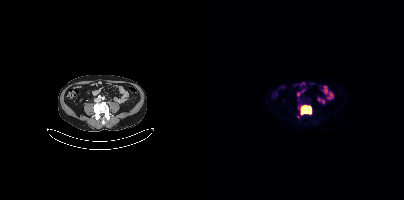
- Left: CT. Right: PSMA PET, same axial level, 18F-PSMA tracer
- slice 138 of 403
- PET matrix 200×200, 4.1 mm in-plane voxel size
Findings: Coordinates are pixels of the whole 404×200 image, on the PET (right) panel. PSMA-avid tumor lesion bounding box (x0, y0)-(x1, y1): (298, 104)-(311, 114). Small PSMA-avid foci (2 to 4 PET voxels across) near (center x, center y): (298, 99) / (298, 117).